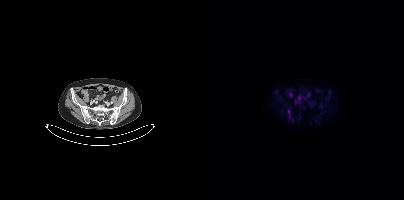
- Two-panel axial: CT | PSMA PET, 18F tracer
- acquired on Siemens Biograph mCT Flow 20
- PET matrix 200×200, 4.1 mm in-plane voxel size
Findings: Only PSMA-avid lesion pieces thinner than 2 PET voxels on this slice (not listed).